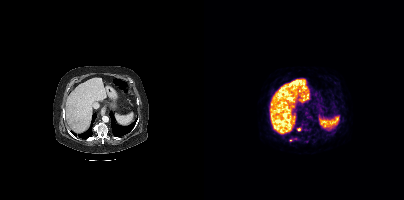
{"modality":"PSMA PET/CT","view":"axial","tracer":"68Ga","image_size":[404,200],"boxes_on":"pet_panel","coord_format":"x0,y0,x1,y1","lesion_bboxes":[],"small_foci_centers":[[298,129]]}